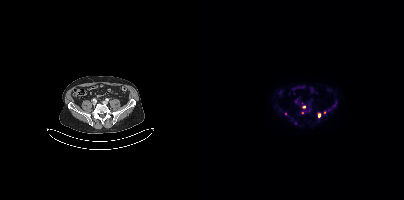
Coordinates are pixels of the whole 404×200 image, on the PET (right) panel. (showing 8 of 10 foci) PSMA-avid tumor lesion bounding box (x0, y0)-(x1, y1): (294, 99)-(298, 103). Small PSMA-avid foci (2 to 4 PET voxels across) near (center x, center y): (303, 107) | (319, 114) | (329, 110) | (325, 112) | (285, 113) | (335, 104) | (302, 112).